modality: PSMA PET/CT | tracer: [18F]PSMA-1007 | view: axial
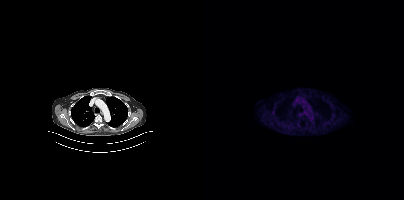
Coordinates are pixels of the whole 404×200 image, on the PET (right) panel. Small PSMA-avid focus (2 to 4 PET voxels across) near (center x, center y): (273, 112).